deidentification: face masked with black rectangle | modality: PSMA PET/CT | tracer: 18F-PSMA | view: axial | PET matrix: 200×200
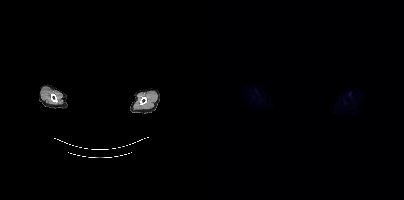
This slice has no annotated PSMA-avid lesion.